- Left: CT. Right: PSMA PET, same axial level, [18F]PSMA-1007 tracer
- PET matrix 200×200, 4.1 mm in-plane voxel size
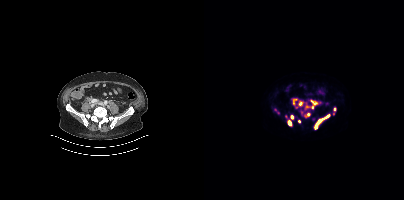
Findings: Coordinates are pixels of the whole 404×200 image, on the PET (right) panel. (showing 10 of 11 foci) PSMA-avid tumor lesion bounding boxes (x1, y1, x2, y2): x1=314 y1=114 x2=330 y2=129; x1=311 y1=100 x2=317 y2=108; x1=287 y1=120 x2=291 y2=125; x1=299 y1=101 x2=304 y2=105; x1=293 y1=99 x2=296 y2=104; x1=290 y1=115 x2=293 y2=119; x1=306 y1=113 x2=310 y2=116. Small PSMA-avid foci (2 to 4 PET voxels across) near (center x, center y): (299, 121); (334, 109); (307, 106).